Two-panel axial: CT | PSMA PET, 18F tracer. Acquired on Siemens Biograph mCT Flow 20. Slice position z = -1300 mm. PET matrix 200×200, 4.1 mm in-plane voxel size.
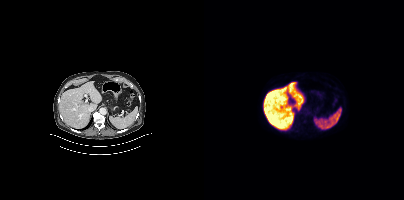
This slice has no annotated PSMA-avid lesion.